A rectangular privacy mask was applied before release.
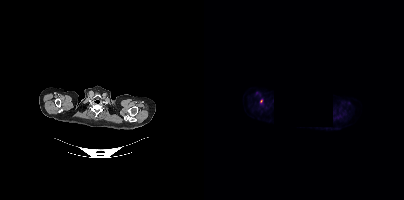
Coordinates are pixels of the whole 404×200 image, on the PET (right) panel. Small PSMA-avid focus (2 to 4 PET voxels across) near (center x, center y): (261, 101).